modality: PSMA PET/CT | tracer: 18F-PSMA | view: axial | PET matrix: 200×200
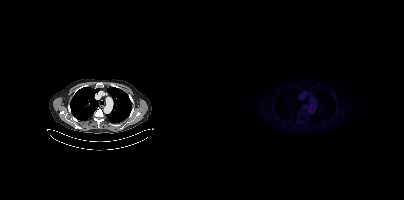
No tumor lesions annotated on this slice.